Paired axial CT (left) and PSMA PET (right), 18F tracer.
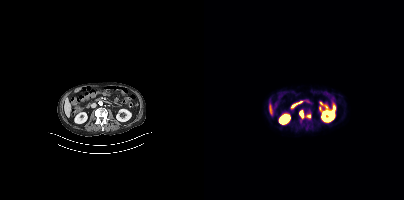
Coordinates are pixels of the whole 404×200 image, on the PET (right) panel. PSMA-avid tumor lesion bounding boxes:
| # | x0 | y0 | x1 | y1 |
|---|---|---|---|---|
| 1 | 305 | 110 | 311 | 118 |
| 2 | 299 | 110 | 303 | 117 |
Small PSMA-avid focus (2 to 4 PET voxels across) near (center x, center y): (300, 120).